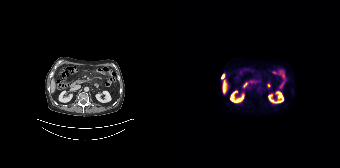
Findings: Coordinates are pixels of the whole 340×168 image, on the PET (right) panel. PSMA-avid tumor lesion bounding box (x0, y0)-(x1, y1): (221, 74)-(224, 78).
- Left: CT. Right: PSMA PET, same axial level, 18F tracer
- PET matrix 168×168, 4.1 mm in-plane voxel size